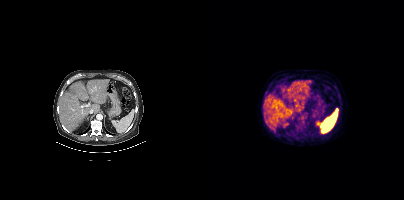
Left: CT. Right: PSMA PET, same axial level, [18F]PSMA-1007 tracer. PET matrix 200×200, 4.1 mm in-plane voxel size. Coordinates are pixels of the whole 404×200 image, on the PET (right) panel. Small PSMA-avid focus (2 to 4 PET voxels across) near (center x, center y): (298, 118).